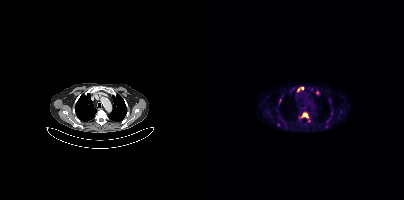
Paired axial CT (left) and PSMA PET (right), 18F tracer.
Coordinates are pixels of the whole 404×200 image, on the PET (right) panel. PSMA-avid tumor lesion bounding boxes (partial; 2 more foci not listed):
| # | x0 | y0 | x1 | y1 |
|---|---|---|---|---|
| 1 | 301 | 112 | 308 | 118 |
| 2 | 297 | 87 | 303 | 91 |
Small PSMA-avid foci (2 to 4 PET voxels across) near (center x, center y): (317, 92); (279, 100).